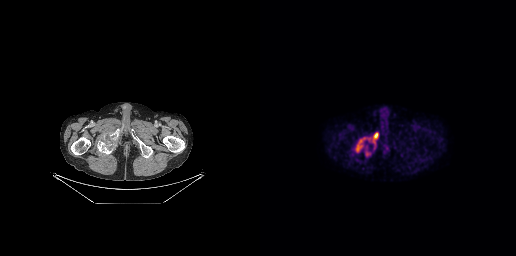
{"modality":"PSMA PET/CT","view":"axial","tracer":"18F","image_size":[516,256],"boxes_on":"pet_panel","coord_format":"x0,y0,x1,y1","partial":true,"lesion_bboxes":[[355,132,378,152],[366,151,370,155]]}